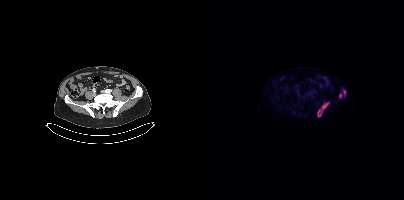
Findings: Coordinates are pixels of the whole 404×200 image, on the PET (right) panel. PSMA-avid tumor lesion bounding boxes (x0,y0,x1,y1): [317,102,329,117]; [339,93,342,97]; [343,90,345,94].
- Paired axial CT (left) and PSMA PET (right), [18F]PSMA-1007 tracer
- acquired on Siemens Biograph mCT Flow 20
- PET matrix 200×200, 4.1 mm in-plane voxel size